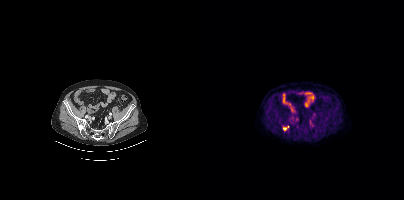
Left: CT. Right: PSMA PET, same axial level, 18F tracer. PET matrix 200×200, 4.1 mm in-plane voxel size. Coordinates are pixels of the whole 404×200 image, on the PET (right) panel. PSMA-avid tumor lesion bounding box (x0, y0)-(x1, y1): (283, 126)-(288, 130).